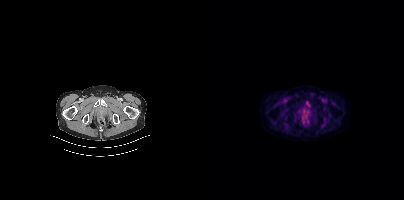
Coordinates are pixels of the whole 404×200 image, on the PET (right) panel. Small PSMA-avid focus (2 to 4 PET voxels across) near (center x, center y): (307, 111).